Paired axial CT (left) and PSMA PET (right), 18F-PSMA tracer. Acquired on Siemens Biograph 64-4R TruePoint. PET matrix 168×168, 4.1 mm in-plane voxel size.
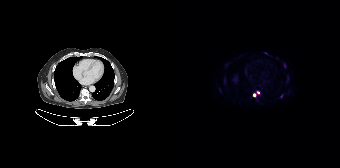
Coordinates are pixels of the whole 340×168 image, on the PET (right) panel. PSMA-avid tumor lesion bounding boxes (partial; 1 more focus not listed):
| # | x0 | y0 | x1 | y1 |
|---|---|---|---|---|
| 1 | 253 | 91 | 259 | 96 |